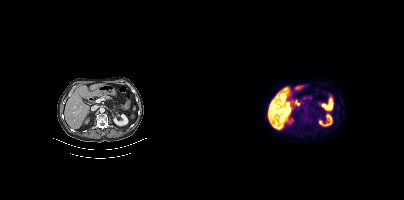
Paired axial CT (left) and PSMA PET (right), 18F-PSMA tracer. PET matrix 200×200, 4.1 mm in-plane voxel size. Negative for PSMA-avid disease on this slice.